- a rectangular privacy mask was applied before release
- Two-panel axial: CT | PSMA PET, 18F-PSMA tracer
- slice 338 of 401
- PET matrix 200×200, 4.1 mm in-plane voxel size
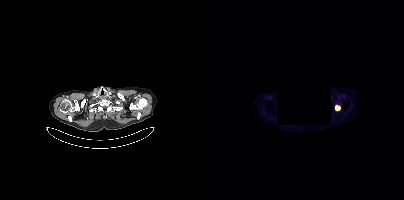
Findings: Coordinates are pixels of the whole 404×200 image, on the PET (right) panel. PSMA-avid tumor lesion bounding box (x0, y0)-(x1, y1): (335, 106)-(340, 109).